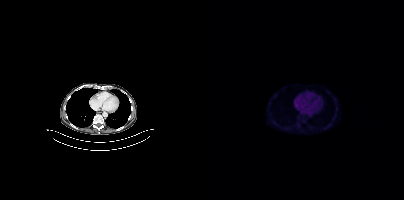
No PSMA-avid tumor lesions on this slice.